Two-panel axial: CT | PSMA PET, 18F-PSMA tracer. Slice position z = -981 mm. PET matrix 200×200, 4.1 mm in-plane voxel size.
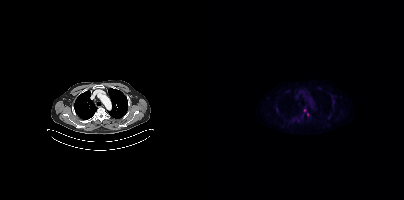
Coordinates are pixels of the whole 404×200 image, on the PET (right) panel. PSMA-avid tumor lesion bounding boxes:
| # | x0 | y0 | x1 | y1 |
|---|---|---|---|---|
| 1 | 296 | 119 | 300 | 122 |
Small PSMA-avid foci (2 to 4 PET voxels across) near (center x, center y): (332, 96); (307, 114); (328, 117).